modality: PSMA PET/CT | tracer: 18F | view: axial
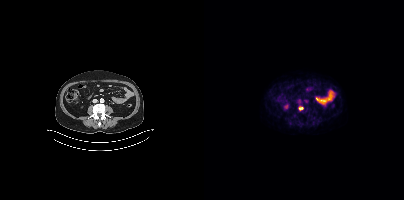
Coordinates are pixels of the whole 404×200 image, on the PET (right) panel. PSMA-avid tumor lesion bounding box (x0, y0)-(x1, y1): (299, 106)-(303, 110).